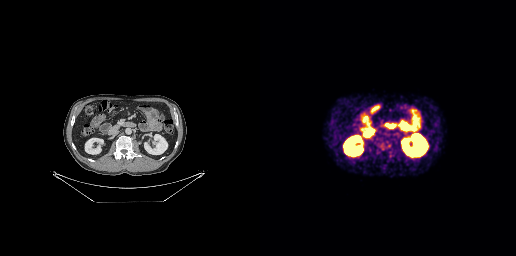
{"image_size":[516,256],"boxes_on":"pet_panel","coord_format":"x0,y0,x1,y1","lesion_bboxes":[[379,140,391,151]],"modality":"PSMA PET/CT","view":"axial","tracer":"18F-PSMA"}